Two-panel axial: CT | PSMA PET, 18F tracer. PET matrix 256×256, 2.7 mm in-plane voxel size.
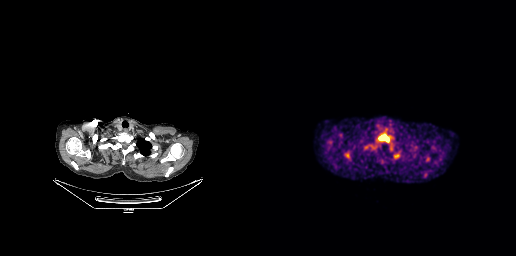
Coordinates are pixels of the whole 516×256 image, on the PET (right) panel. PSMA-avid tumor lesion bounding box (x0, y0)-(x1, y1): (378, 133)-(389, 142).